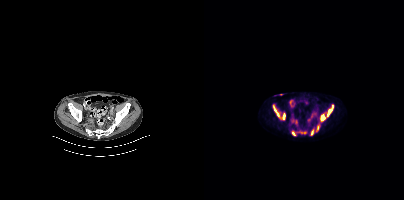
Technique: Left: CT. Right: PSMA PET, same axial level, 18F-PSMA tracer. acquired on Siemens Biograph mCT Flow 20.
Findings: Coordinates are pixels of the whole 404×200 image, on the PET (right) panel. PSMA-avid tumor lesion bounding boxes (x1, y1, x2, y2): x1=272 y1=104 x2=285 y2=120; x1=320 y1=105 x2=333 y2=120; x1=311 y1=130 x2=313 y2=134. Small PSMA-avid foci (2 to 4 PET voxels across) near (center x, center y): (293, 133); (317, 127).